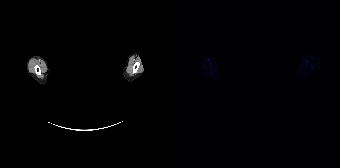
{"modality":"PSMA PET/CT","view":"axial","tracer":"[18F]PSMA-1007","image_size":[340,168],"boxes_on":"pet_panel","coord_format":"x0,y0,x1,y1","psma_avid_lesions":false,"redaction":"head region blacked out before release"}